Two-panel axial: CT | PSMA PET, 18F-PSMA tracer. Acquired on Siemens Biograph mCT Flow 20. Slice 158 of 431.
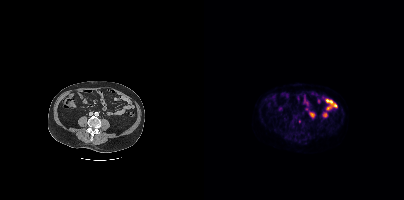
Coordinates are pixels of the whole 404×200 image, on the PET (right) panel. Small PSMA-avid focus (2 to 4 PET voxels across) near (center x, center y): (299, 121).